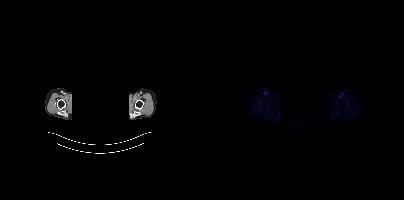
A rectangular block over the head has been blanked out for de-identification. Two-panel axial: CT | PSMA PET, [18F]PSMA-1007 tracer. Acquired on Siemens Biograph mCT Flow 20. Slice 362 of 415. No tumor lesions annotated on this slice.